Technique: Paired axial CT (left) and PSMA PET (right), 18F tracer. acquired on Siemens Biograph mCT Flow 20.
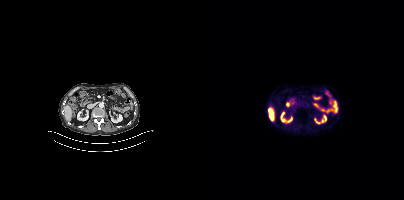
Findings: Negative for PSMA-avid disease on this slice.